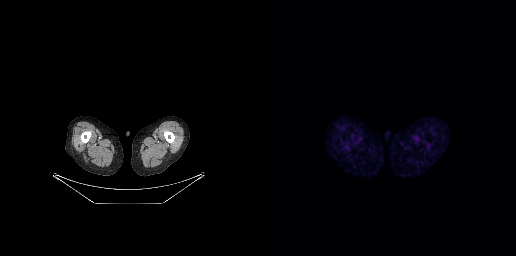
This slice has no annotated PSMA-avid lesion.